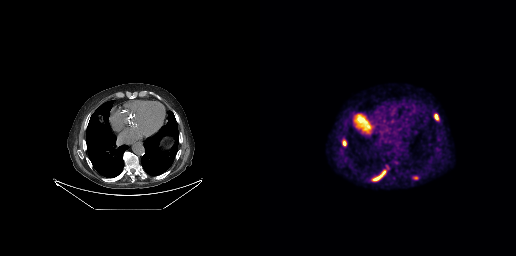
Coordinates are pixels of the whole 516×256 image, on the PET (right) panel. PSMA-avid tumor lesion bounding boxes (x0,y0,x1,y1): [372,170,386,181] [434,113,439,120] [342,140,346,145]. Small PSMA-avid focus (2 to 4 PET voxels across) near (center x, center y): (416, 177).
modality: PSMA PET/CT | tracer: [18F]PSMA-1007 | view: axial